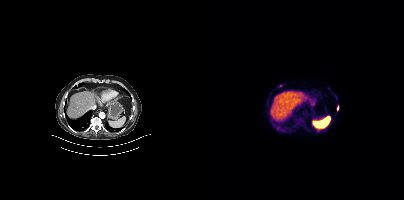
modality: PSMA PET/CT | tracer: 18F-PSMA | view: axial | PET matrix: 200×200
Coordinates are pixels of the whole 404×200 image, on the PET (right) panel. (showing 2 of 3 foci) PSMA-avid tumor lesion bounding box (x0,y0,x1,y1): [337,106,338,110]. Small PSMA-avid focus (2 to 4 PET voxels across) near (center x, center y): (280, 85).